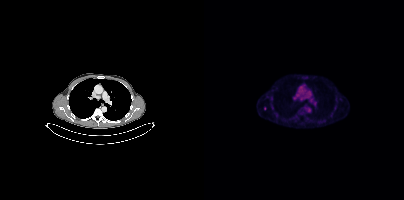
Coordinates are pixels of the whole 404×200 image, on the PET (right) panel. Small PSMA-avid focus (2 to 4 PET voxels across) near (center x, center y): (264, 108).